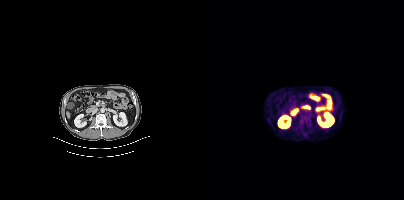
{"modality":"PSMA PET/CT","view":"axial","tracer":"[18F]PSMA-1007","image_size":[404,200],"boxes_on":"pet_panel","coord_format":"x0,y0,x1,y1","lesion_bboxes":[[299,115,311,127]]}